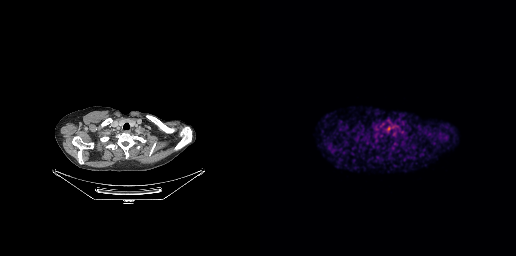
{"image_size":[516,256],"boxes_on":"pet_panel","coord_format":"x0,y0,x1,y1","psma_avid_lesions":false,"modality":"PSMA PET/CT","view":"axial","tracer":"[68Ga]Ga-PSMA-11"}